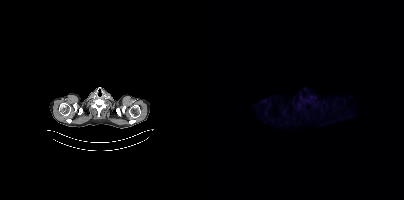
Paired axial CT (left) and PSMA PET (right), 18F-PSMA tracer. This slice has no annotated PSMA-avid lesion.